Paired axial CT (left) and PSMA PET (right), 18F-PSMA tracer. Acquired on GE Discovery 690. Slice position z = -429 mm.
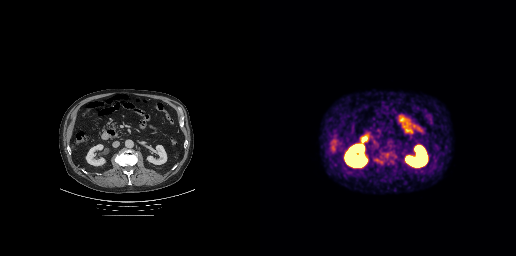
Coordinates are pixels of the whole 516×256 image, on the PET (right) panel. PSMA-avid tumor lesion bounding box (x0,y0,x1,y1): [374,158,378,162].